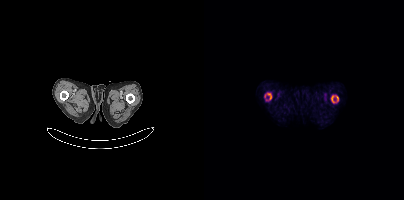
Coordinates are pixels of the whole 404×200 image, on the PET (right) panel. (showing 3 of 4 foci) PSMA-avid tumor lesion bounding boxes (x0,y0,x1,y1): [267,93,271,99] [331,95,334,102] [336,96,338,101].